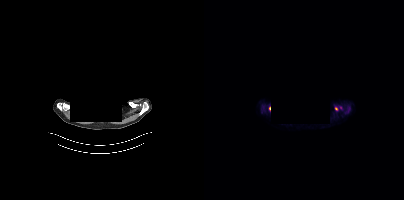
Coordinates are pixels of the whole 404×200 image, on the PET (right) panel. Small PSMA-avid foci (2 to 4 PET voxels across) near (center x, center y): (336, 108) / (340, 107).
De-identified by setting a box covering the face to black before release.